Left: CT. Right: PSMA PET, same axial level, [18F]PSMA-1007 tracer. Acquired on Siemens Biograph 64-4R TruePoint. PET matrix 168×168, 4.1 mm in-plane voxel size.
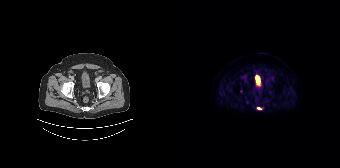
Coordinates are pixels of the whole 340×168 image, on the PET (right) panel. (showing 1 of 2 foci) PSMA-avid tumor lesion bounding box (x1, y1, x2, y2): x1=257 y1=107 x2=261 y2=109.